Two-panel axial: CT | PSMA PET, 18F-PSMA tracer.
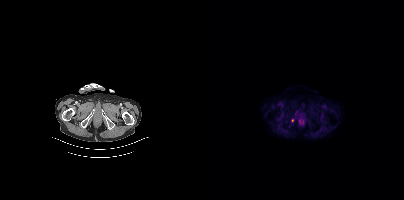
Coordinates are pixels of the whole 404×200 image, on the PET (right) panel. Small PSMA-avid foci (2 to 4 PET voxels across) near (center x, center y): (292, 120) / (297, 111).